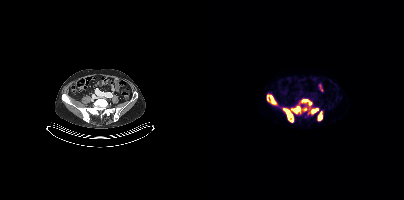
Paired axial CT (left) and PSMA PET (right), 18F-PSMA tracer. Coordinates are pixels of the whole 404×200 image, on the PET (right) panel. PSMA-avid tumor lesion bounding boxes (x0,y0,x1,y1): [283,108,293,122], [291,106,300,113], [308,108,318,114], [318,112,322,120], [270,95,275,103], [302,99,311,104], [267,95,268,100], [302,108,306,109].